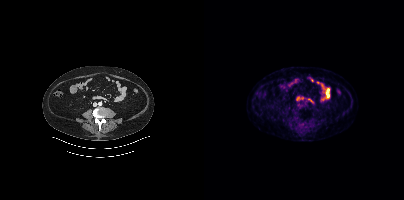
No tumor lesions annotated on this slice.